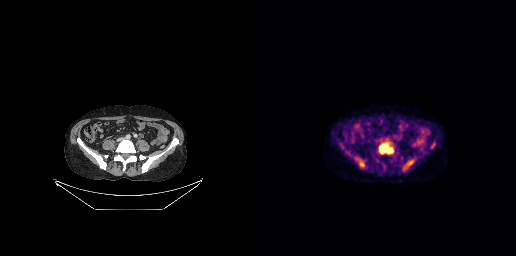
{"modality":"PSMA PET/CT","view":"axial","tracer":"18F-PSMA","image_size":[516,256],"boxes_on":"pet_panel","coord_format":"x0,y0,x1,y1","lesion_bboxes":[[379,143,393,153],[403,160,413,170],[359,160,364,166]]}